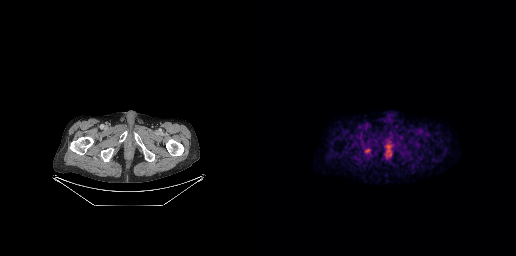
{"modality":"PSMA PET/CT","view":"axial","tracer":"[18F]PSMA-1007","image_size":[516,256],"boxes_on":"pet_panel","coord_format":"x0,y0,x1,y1","lesion_bboxes":[],"small_foci_centers":[[367,150]]}